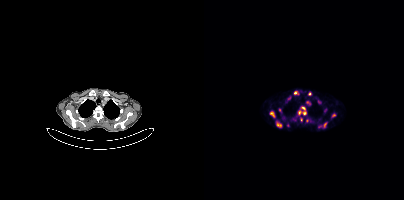
Technique: Two-panel axial: CT | PSMA PET, [68Ga]Ga-PSMA-11 tracer. acquired on Siemens Biograph mCT Flow 20.
Findings: Coordinates are pixels of the whole 404×200 image, on the PET (right) panel. (showing 13 of 14 foci) PSMA-avid tumor lesion bounding boxes (x0,y0,x1,y1): [269,111,274,117] [277,123,281,127] [324,123,326,127]. Small PSMA-avid foci (2 to 4 PET voxels across) near (center x, center y): (309, 93) (295, 93) (303, 108) (304, 113) (333, 115) (301, 119) (289, 98) (279, 110) (299, 112) (307, 101).